Technique: Left: CT. Right: PSMA PET, same axial level, 18F-PSMA tracer.
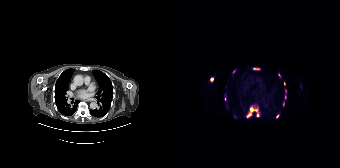
Findings: Coordinates are pixels of the whole 340×168 image, on the PET (right) panel. PSMA-avid tumor lesion bounding boxes (x1, y1, x2, y2): x1=246 y1=107 x2=259 y2=117; x1=253 y1=68 x2=259 y2=69; x1=210 y1=77 x2=213 y2=81; x1=285 y1=95 x2=286 y2=99. Small PSMA-avid foci (2 to 4 PET voxels across) near (center x, center y): (234, 71); (284, 83); (285, 90); (277, 116); (225, 98); (279, 75); (283, 104).